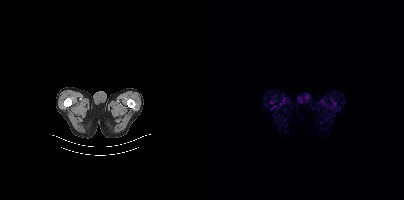
This slice has no annotated PSMA-avid lesion. Paired axial CT (left) and PSMA PET (right), 18F-PSMA tracer. Acquired on Siemens Biograph mCT Flow 20.